Technique: Left: CT. Right: PSMA PET, same axial level, 18F-PSMA tracer. PET matrix 200×200, 4.1 mm in-plane voxel size.
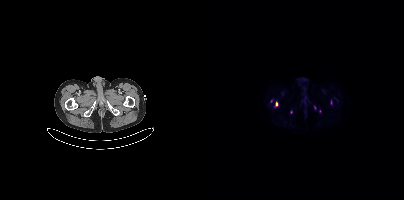
Findings: Coordinates are pixels of the whole 404×200 image, on the PET (right) panel. (showing 3 of 6 foci) Small PSMA-avid foci (2 to 4 PET voxels across) near (center x, center y): (314, 107), (276, 104), (271, 100).